- Left: CT. Right: PSMA PET, same axial level, [18F]PSMA-1007 tracer
- slice position z = -1312 mm
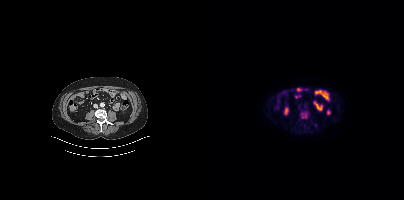
Findings: Coordinates are pixels of the whole 404×200 image, on the PET (right) panel. (showing 3 of 4 foci) Small PSMA-avid foci (2 to 4 PET voxels across) near (center x, center y): (315, 125) / (304, 126) / (305, 116).